Technique: Left: CT. Right: PSMA PET, same axial level, 18F tracer. slice 158 of 419.
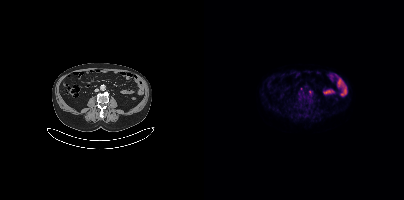
Findings: This slice has no annotated PSMA-avid lesion.